Technique: Left: CT. Right: PSMA PET, same axial level, 18F-PSMA tracer. slice position z = -436 mm. PET matrix 256×256, 2.7 mm in-plane voxel size.
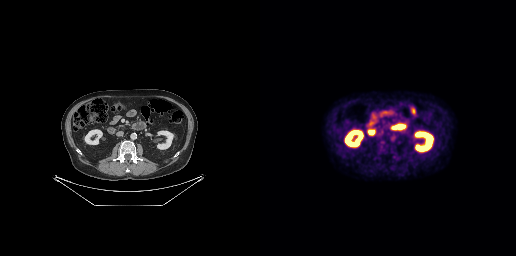
Findings: Negative for PSMA-avid disease on this slice.